modality: PSMA PET/CT | tracer: 18F-PSMA | view: axial
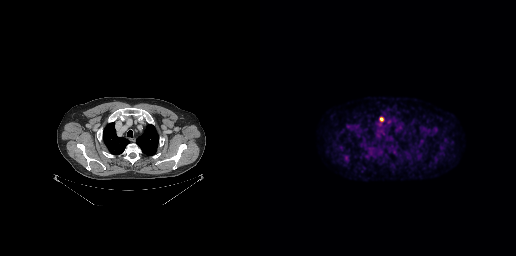
Coordinates are pixels of the whole 516×256 image, on the PET (right) panel. PSMA-avid tumor lesion bounding box (x0, y0)-(x1, y1): (379, 117)-(383, 121).